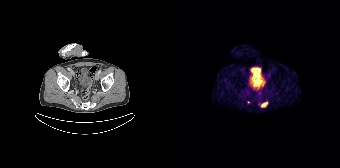
Coordinates are pixels of the whole 340×168 image, on the PET (right) panel. PSMA-avid tumor lesion bounding box (x0, y0)-(x1, y1): (261, 102)-(267, 107). Small PSMA-avid focus (2 to 4 PET voxels across) near (center x, center y): (248, 102).
modality: PSMA PET/CT | tracer: 68Ga-PSMA | view: axial